Left: CT. Right: PSMA PET, same axial level, 18F-PSMA tracer. Acquired on Siemens Biograph mCT Flow 20. PET matrix 200×200, 4.1 mm in-plane voxel size.
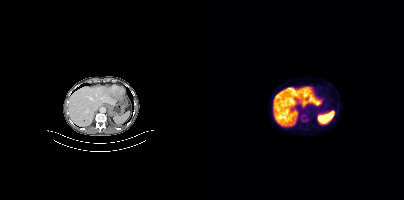
Only PSMA-avid lesion pieces thinner than 2 PET voxels on this slice (not listed).